modality: PSMA PET/CT | tracer: 68Ga-PSMA | view: axial | PET matrix: 168×168
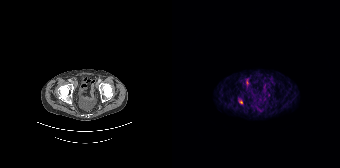
Coordinates are pixels of the whole 340×168 image, on the PET (right) panel. PSMA-avid tumor lesion bounding boxes (x0, y0)-(x1, y1): (238, 98)-(243, 104) | (246, 80)-(248, 84).